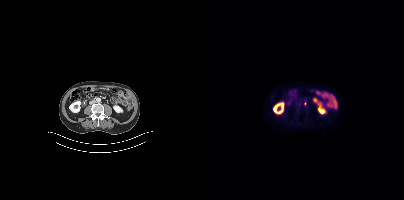
Coordinates are pixels of the whole 404×200 image, on the PET (right) panel. Small PSMA-avid focus (2 to 4 PET voxels across) near (center x, center y): (304, 103).
modality: PSMA PET/CT | tracer: 18F-PSMA | view: axial | PET matrix: 200×200